Paired axial CT (left) and PSMA PET (right), 18F-PSMA tracer. Acquired on Siemens Biograph mCT Flow 20. Slice 91 of 387.
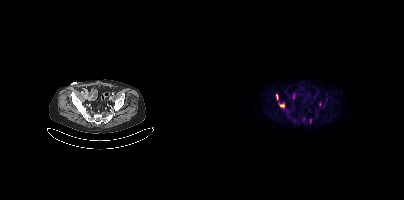
Coordinates are pixels of the whole 404×200 image, on the PET (right) panel. PSMA-avid tumor lesion bounding boxes (partial; 2 more foci not listed):
| # | x0 | y0 | x1 | y1 |
|---|---|---|---|---|
| 1 | 280 | 104 | 284 | 108 |
| 2 | 276 | 95 | 277 | 99 |